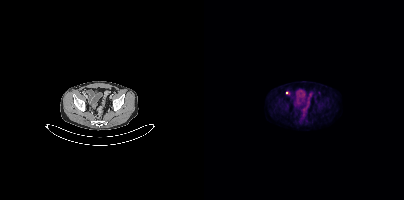
{"modality":"PSMA PET/CT","view":"axial","tracer":"[18F]PSMA-1007","image_size":[404,200],"boxes_on":"pet_panel","coord_format":"x0,y0,x1,y1","lesion_bboxes":[],"small_foci_centers":[[286,92]]}